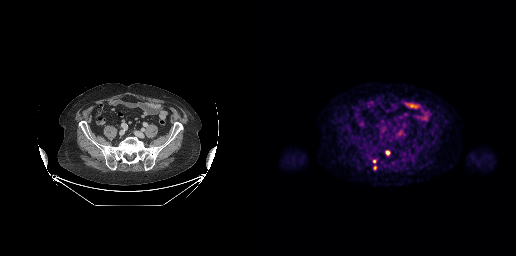
modality: PSMA PET/CT | tracer: [18F]PSMA-1007 | view: axial | PET matrix: 256×256
Coordinates are pixels of the whole 516×256 image, on the PET (right) panel. PSMA-avid tumor lesion bounding box (x0, y0)-(x1, y1): (385, 150)-(390, 155). Small PSMA-avid foci (2 to 4 PET voxels across) near (center x, center y): (374, 161) / (375, 167) / (399, 133).